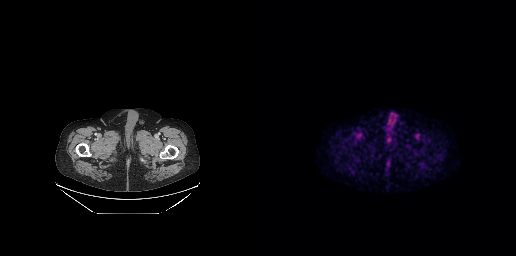
Left: CT. Right: PSMA PET, same axial level, 18F-PSMA tracer. PET matrix 256×256, 2.7 mm in-plane voxel size. No tumor lesions annotated on this slice.